Two-panel axial: CT | PSMA PET, [18F]PSMA-1007 tracer.
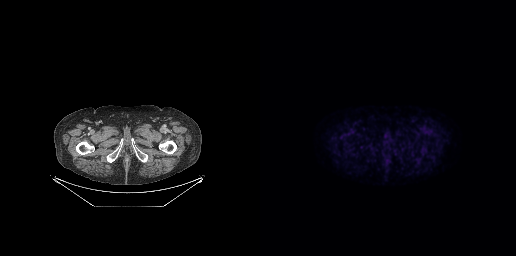
This slice has no annotated PSMA-avid lesion.